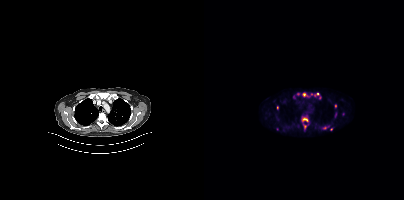
- Two-panel axial: CT | PSMA PET, 18F tracer
- PET matrix 200×200, 4.1 mm in-plane voxel size
Findings: Coordinates are pixels of the whole 404×200 image, on the PET (right) panel. (showing 13 of 15 foci) PSMA-avid tumor lesion bounding boxes (x1, y1, x2, y2): x1=302 y1=117 x2=308 y2=121 / x1=303 y1=124 x2=306 y2=129 / x1=314 y1=93 x2=319 y2=96 / x1=308 y1=94 x2=312 y2=97. Small PSMA-avid foci (2 to 4 PET voxels across) near (center x, center y): (297, 94) / (304, 94) / (335, 105) / (277, 107) / (335, 114) / (343, 114) / (331, 129) / (325, 127) / (293, 96).